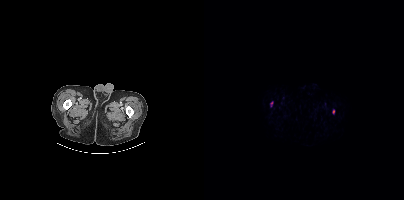
Coordinates are pixels of the whole 404×200 image, on the PET (right) panel. PSMA-avid tumor lesion bounding boxes (x0, y0)-(x1, y1): (332, 109)-(334, 114) | (270, 101)-(273, 106).